Left: CT. Right: PSMA PET, same axial level, 18F-PSMA tracer. PET matrix 200×200, 4.1 mm in-plane voxel size.
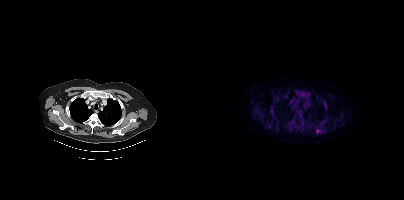
Coordinates are pixels of the whole 404×200 image, on the PET (right) panel. (showing 2 of 3 foci) Small PSMA-avid foci (2 to 4 PET voxels across) near (center x, center y): (316, 131), (271, 110).